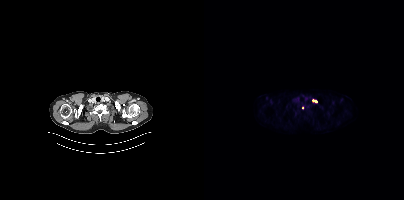
- Paired axial CT (left) and PSMA PET (right), [18F]PSMA-1007 tracer
- slice 357 of 421
- PET matrix 200×200, 4.1 mm in-plane voxel size
Findings: Coordinates are pixels of the whole 404×200 image, on the PET (right) panel. Small PSMA-avid focus (2 to 4 PET voxels across) near (center x, center y): (314, 101).